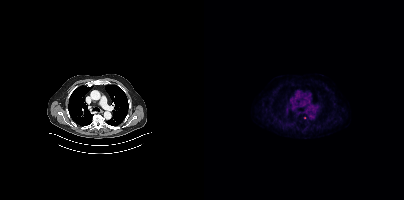
Coordinates are pixels of the whole 404×200 image, on the PET (right) panel. Small PSMA-avid focus (2 to 4 PET voxels across) near (center x, center y): (304, 117).